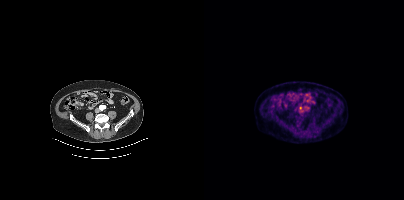
Left: CT. Right: PSMA PET, same axial level, 18F tracer. Coordinates are pixels of the whole 404×200 image, on the PET (right) panel. Small PSMA-avid focus (2 to 4 PET voxels across) near (center x, center y): (300, 107).